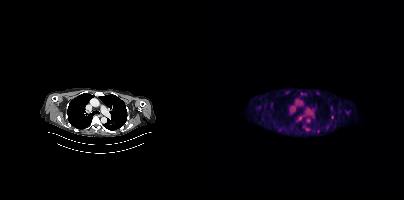
Two-panel axial: CT | PSMA PET, [18F]PSMA-1007 tracer. PET matrix 200×200, 4.1 mm in-plane voxel size. Coordinates are pixels of the whole 404×200 image, on the PET (right) panel. (showing 4 of 5 foci) Small PSMA-avid foci (2 to 4 PET voxels across) near (center x, center y): (332, 117); (300, 118); (285, 92); (307, 129).